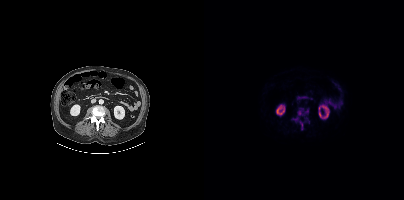
Findings: Coordinates are pixels of the whole 404×200 image, on the PET (right) panel. (showing 4 of 5 foci) PSMA-avid tumor lesion bounding boxes (x0, y0)-(x1, y1): (298, 108)-(303, 115) | (300, 121)-(302, 129) | (293, 117)-(298, 120). Small PSMA-avid focus (2 to 4 PET voxels across) near (center x, center y): (306, 110).
- Two-panel axial: CT | PSMA PET, 18F tracer
- PET matrix 200×200, 4.1 mm in-plane voxel size